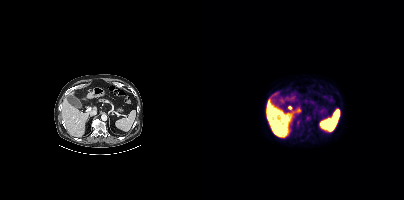
Technique: Two-panel axial: CT | PSMA PET, [18F]PSMA-1007 tracer. slice position z = -652 mm.
Findings: Only PSMA-avid lesion pieces thinner than 2 PET voxels on this slice (not listed).